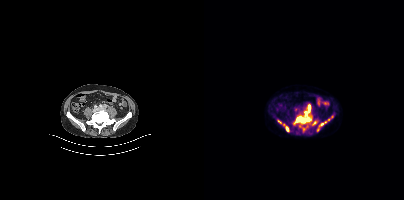
Coordinates are pixels of the whole 404×200 image, on the PET (right) panel. (showing 5 of 8 foci) PSMA-avid tumor lesion bounding boxes (x0, y0)-(x1, y1): (294, 105)-(311, 123); (286, 126)-(288, 131). Small PSMA-avid foci (2 to 4 PET voxels across) near (center x, center y): (322, 124); (314, 122); (279, 121). Two-panel axial: CT | PSMA PET, 18F tracer.